- Left: CT. Right: PSMA PET, same axial level, [18F]PSMA-1007 tracer
- acquired on GE Discovery 690
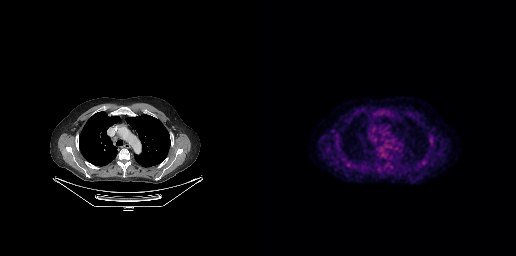
Findings: Negative for PSMA-avid disease on this slice.